modality: PSMA PET/CT | tracer: 18F-PSMA | view: axial | PET matrix: 200×200
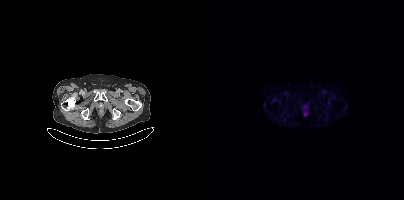
This slice has no annotated PSMA-avid lesion.